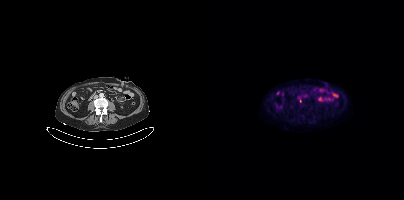
Coordinates are pixels of the whole 404×200 image, on the PET (right) panel. Small PSMA-avid focus (2 to 4 PET voxels across) near (center x, center y): (300, 100). Left: CT. Right: PSMA PET, same axial level, 18F-PSMA tracer. PET matrix 200×200, 4.1 mm in-plane voxel size.